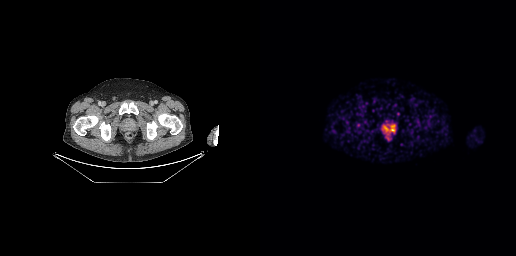
Findings: Coordinates are pixels of the whole 516×256 image, on the PET (right) panel. Small PSMA-avid foci (2 to 4 PET voxels across) near (center x, center y): (392, 130) | (386, 128).
- Left: CT. Right: PSMA PET, same axial level, 68Ga tracer
- PET matrix 256×256, 2.7 mm in-plane voxel size